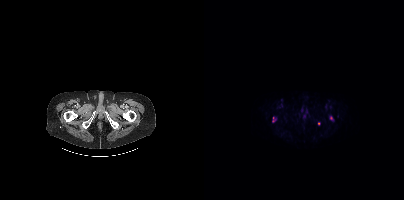
Findings: Coordinates are pixels of the whole 404×200 image, on the PET (right) panel. (showing 1 of 2 foci) Small PSMA-avid focus (2 to 4 PET voxels across) near (center x, center y): (318, 123).
Technique: Paired axial CT (left) and PSMA PET (right), [18F]PSMA-1007 tracer. acquired on Siemens Biograph mCT Flow 20.